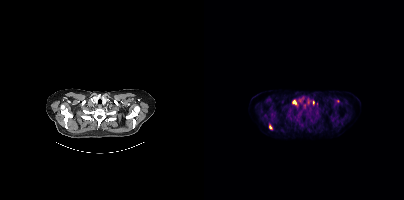
Technique: Two-panel axial: CT | PSMA PET, [18F]PSMA-1007 tracer. acquired on Siemens Biograph mCT Flow 20.
Findings: Coordinates are pixels of the whole 404×200 image, on the PET (right) panel. PSMA-avid tumor lesion bounding box (x1, y1, x2, y2): x1=293 y1=100 x2=296 y2=104. Small PSMA-avid foci (2 to 4 PET voxels across) near (center x, center y): (270, 126) | (313, 102).